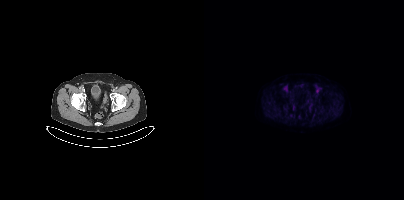
modality: PSMA PET/CT | tracer: [18F]PSMA-1007 | view: axial | PET matrix: 200×200
No tumor lesions annotated on this slice.